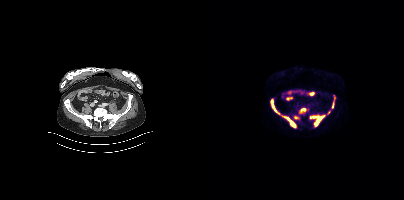
Findings: Coordinates are pixels of the whole 404×200 image, on the PET (right) panel. PSMA-avid tumor lesion bounding boxes (x0,y0,x1,y1): [310,115,325,125]; [284,116,295,127]; [271,99,280,114]; [300,108,305,112]; [332,102,333,107]. Small PSMA-avid foci (2 to 4 PET voxels across) near (center x, center y): (295, 117); (328, 112); (334, 97).
Technique: Left: CT. Right: PSMA PET, same axial level, 18F-PSMA tracer.